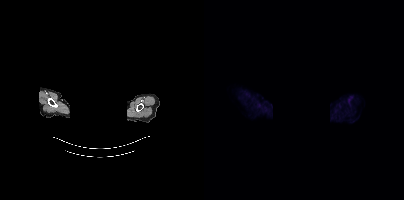
- Two-panel axial: CT | PSMA PET, [18F]PSMA-1007 tracer
- slice position z = -842 mm
- PET matrix 200×200, 4.1 mm in-plane voxel size
- privacy masking over the head, with the pixels inside a rectangle set to black
Findings: This slice has no annotated PSMA-avid lesion.